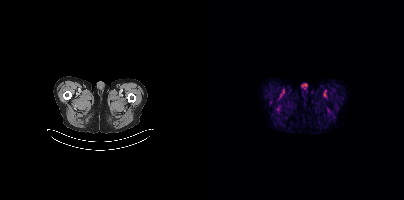
Two-panel axial: CT | PSMA PET, [18F]PSMA-1007 tracer. Slice position z = -890 mm. Negative for PSMA-avid disease on this slice.